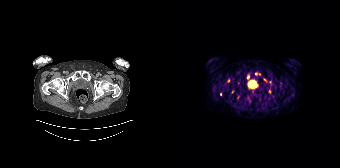
Findings: Coordinates are pixels of the whole 340×168 image, on the PET (right) panel. (showing 5 of 9 foci) PSMA-avid tumor lesion bounding box (x0, y0)-(x1, y1): (268, 89)-(271, 93). Small PSMA-avid foci (2 to 4 PET voxels across) near (center x, center y): (248, 77); (255, 73); (220, 94); (264, 79).
- Two-panel axial: CT | PSMA PET, [68Ga]Ga-PSMA-11 tracer